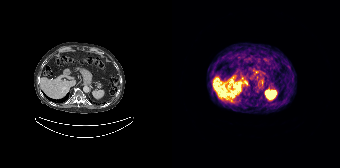
- Left: CT. Right: PSMA PET, same axial level, 68Ga tracer
- slice 126 of 195
Findings: This slice has no annotated PSMA-avid lesion.